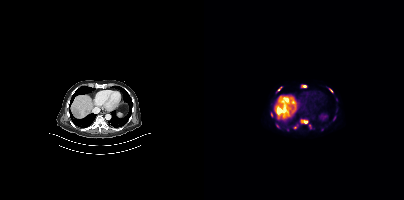
Two-panel axial: CT | PSMA PET, 18F-PSMA tracer. Acquired on Siemens Biograph mCT Flow 20. PET matrix 200×200, 4.1 mm in-plane voxel size.
Coordinates are pixels of the whole 404×200 image, on the PET (right) panel. PSMA-avid tumor lesion bounding boxes (partial; 1 more focus not listed):
| # | x0 | y0 | x1 | y1 |
|---|---|---|---|---|
| 1 | 302 | 85 | 306 | 87 |
| 2 | 303 | 120 | 307 | 123 |
| 3 | 329 | 88 | 332 | 92 |
Small PSMA-avid focus (2 to 4 PET voxels across) near (center x, center y): (279, 88).